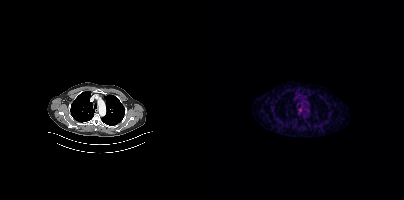
This slice has no annotated PSMA-avid lesion.